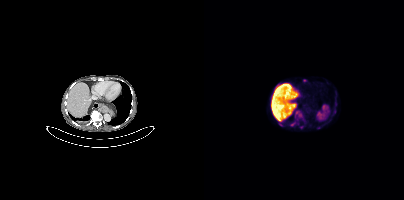
Technique: Left: CT. Right: PSMA PET, same axial level, 18F-PSMA tracer. slice position z = -694 mm. PET matrix 200×200, 4.1 mm in-plane voxel size.
Findings: Coordinates are pixels of the whole 404×200 image, on the PET (right) panel. (showing 2 of 3 foci) PSMA-avid tumor lesion bounding box (x1, y1, x2, y2): x1=295 y1=111 x2=301 y2=116. Small PSMA-avid focus (2 to 4 PET voxels across) near (center x, center y): (292, 124).